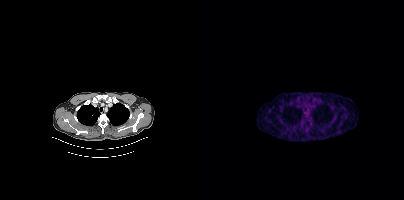
- Paired axial CT (left) and PSMA PET (right), 18F-PSMA tracer
- PET matrix 200×200, 4.1 mm in-plane voxel size
Findings: Negative for PSMA-avid disease on this slice.